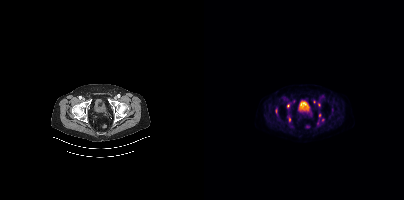
{"modality":"PSMA PET/CT","view":"axial","tracer":"18F","image_size":[404,200],"boxes_on":"pet_panel","coord_format":"x0,y0,x1,y1","partial":true,"lesion_bboxes":[[288,117,290,121]],"small_foci_centers":[[288,105],[314,102],[319,115],[317,123],[322,119]]}